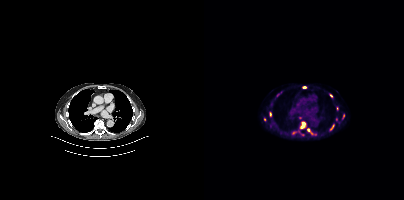
Coordinates are pixels of the whole 404×200 image, on the PET (right) panel. (showing 9 of 11 foci) PSMA-avid tumor lesion bounding boxes (x0,y0,x1,y1): [301,122,305,128]; [302,86,306,88]; [269,112,271,116]; [330,125,334,130]. Small PSMA-avid foci (2 to 4 PET voxels across) near (center x, center y): (330, 95); (264, 119); (294, 132); (308, 129); (343, 115). Two-panel axial: CT | PSMA PET, 18F-PSMA tracer. Acquired on Siemens Biograph mCT Flow 20.